Technique: Paired axial CT (left) and PSMA PET (right), 18F-PSMA tracer. PET matrix 200×200, 4.1 mm in-plane voxel size.
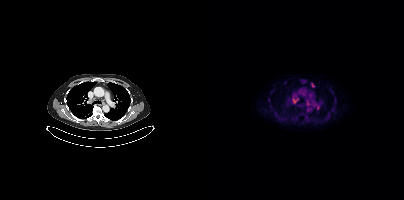
Findings: Coordinates are pixels of the whole 404×200 image, on the PET (right) panel. (showing 4 of 6 foci) PSMA-avid tumor lesion bounding boxes (x1, y1, x2, y2): x1=314 y1=104 x2=319 y2=109 | x1=293 y1=98 x2=298 y2=103. Small PSMA-avid foci (2 to 4 PET voxels across) near (center x, center y): (312, 84) | (308, 104).